- Left: CT. Right: PSMA PET, same axial level, 18F tracer
- acquired on Siemens Biograph mCT Flow 20
- slice 295 of 403
- PET matrix 200×200, 4.1 mm in-plane voxel size
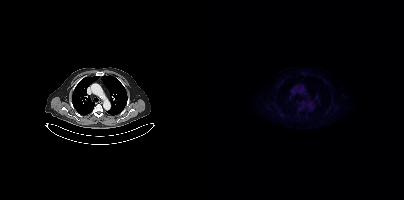
Findings: No PSMA-avid tumor lesions on this slice.